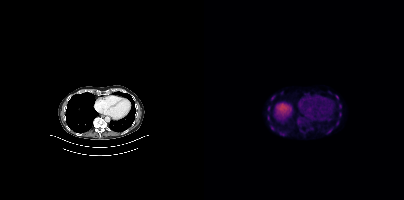
Coordinates are pixels of the whole 404×200 image, on the PET (right) panel. PSMA-avid tumor lesion bounding boxes (x0, y0)-(x1, y1): (271, 95)-(275, 100); (339, 104)-(341, 108); (270, 125)-(273, 129); (339, 112)-(341, 116); (268, 106)-(270, 110).